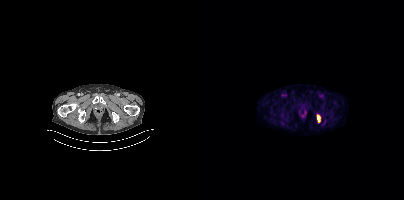
Coordinates are pixels of the whole 404×200 image, on the PET (right) panel. PSMA-avid tumor lesion bounding box (x0,y0,x1,y1): [317,115,320,122]. Paired axial CT (left) and PSMA PET (right), 18F tracer. Acquired on Siemens Biograph mCT Flow 20.